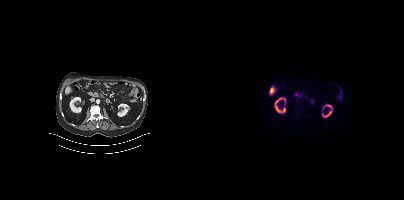
{"image_size":[404,200],"boxes_on":"pet_panel","coord_format":"x0,y0,x1,y1","psma_avid_lesions":false,"modality":"PSMA PET/CT","view":"axial","tracer":"[18F]PSMA-1007"}